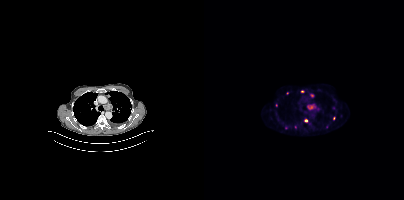
Technique: Two-panel axial: CT | PSMA PET, 18F-PSMA tracer.
Findings: Coordinates are pixels of the whole 404×200 image, on the PET (right) panel. (showing 7 of 12 foci) PSMA-avid tumor lesion bounding boxes (x1, y1, x2, y2): x1=307 y1=104 x2=315 y2=109 | x1=310 y1=94 x2=314 y2=97. Small PSMA-avid foci (2 to 4 PET voxels across) near (center x, center y): (306, 120) | (333, 108) | (333, 118) | (326, 126) | (287, 92).